Technique: Left: CT. Right: PSMA PET, same axial level, 68Ga-PSMA tracer. acquired on GE Discovery 690.
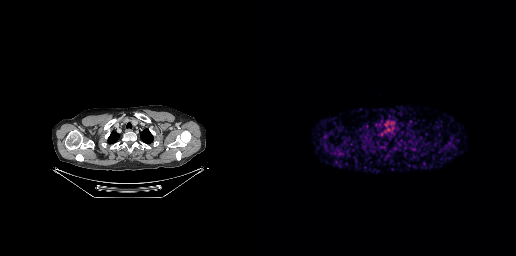
Findings: Negative for PSMA-avid disease on this slice.